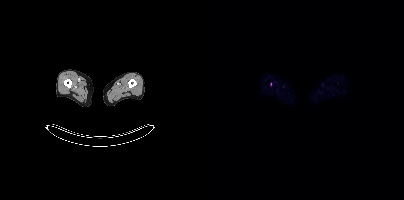
Coordinates are pixels of the whole 404×200 image, on the PET (right) panel. Small PSMA-avid focus (2 to 4 PET voxels across) near (center x, center y): (270, 84).